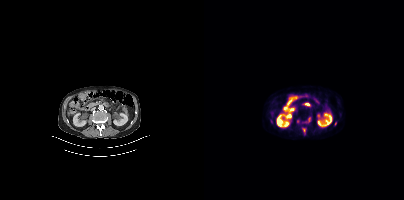
Coordinates are pixels of the whole 404×200 image, on the PET (right) panel. PSMA-avid tumor lesion bounding boxes (x0, y0)-(x1, y1): (302, 128)-(305, 132); (308, 117)-(310, 122). Small PSMA-avid focus (2 to 4 PET voxels across) near (center x, center y): (297, 121).